- a rectangular block over the head has been blanked out for de-identification
- Two-panel axial: CT | PSMA PET, [18F]PSMA-1007 tracer
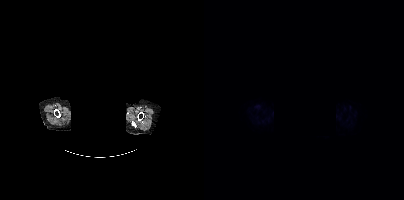
Findings: Negative for PSMA-avid disease on this slice.